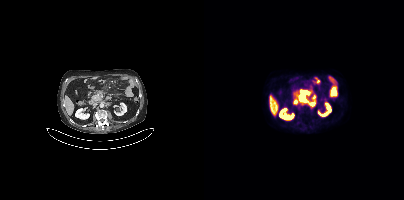
Findings: Coordinates are pixels of the whole 404×200 image, on the PET (right) panel. PSMA-avid tumor lesion bounding boxes (x0, y0)-(x1, y1): (298, 90)-(310, 101) | (310, 102)-(314, 105). Small PSMA-avid focus (2 to 4 PET voxels across) near (center x, center y): (313, 96).
- Left: CT. Right: PSMA PET, same axial level, 18F tracer
- acquired on Siemens Biograph mCT Flow 20
- PET matrix 200×200, 4.1 mm in-plane voxel size